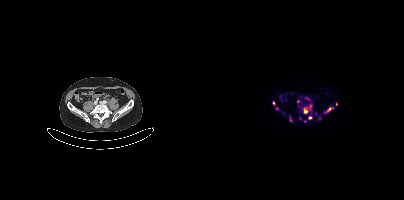
{"image_size":[404,200],"boxes_on":"pet_panel","coord_format":"x0,y0,x1,y1","partial":true,"lesion_bboxes":[[304,107,308,113],[327,107,333,111],[309,105,311,109],[290,117,291,121],[305,98,309,99]],"small_foci_centers":[[319,118],[298,101],[336,104],[273,103],[310,117],[300,118]],"modality":"PSMA PET/CT","view":"axial","tracer":"[18F]PSMA-1007"}